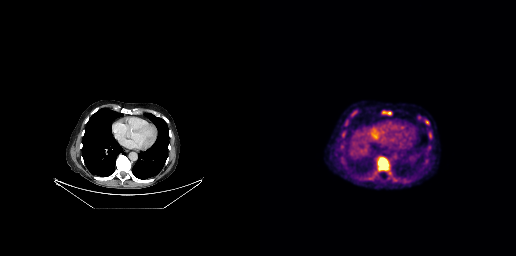
Technique: Two-panel axial: CT | PSMA PET, 18F tracer. slice position z = -362 mm.
Findings: Coordinates are pixels of the whole 516×256 image, on the PET (right) panel. (showing 7 of 8 foci) PSMA-avid tumor lesion bounding boxes (x0, y0)-(x1, y1): (378, 158)-(388, 169) / (382, 111)-(391, 115) / (351, 110)-(357, 116) / (425, 120)-(429, 124) / (429, 132)-(431, 138) / (345, 120)-(348, 125). Small PSMA-avid focus (2 to 4 PET voxels across) near (center x, center y): (343, 134).